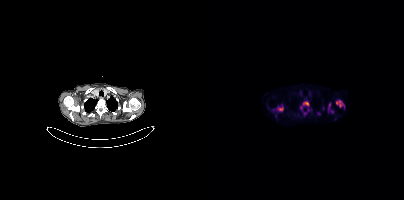
Technique: Two-panel axial: CT | PSMA PET, 18F-PSMA tracer. PET matrix 200×200, 4.1 mm in-plane voxel size.
Findings: Coordinates are pixels of the whole 404×200 image, on the PET (right) panel. (showing 8 of 10 foci) PSMA-avid tumor lesion bounding boxes (x1, y1, x2, y2): x1=336 y1=100 x2=344 y2=107; x1=277 y1=106 x2=283 y2=111; x1=303 y1=101 x2=308 y2=105; x1=328 y1=103 x2=330 y2=111. Small PSMA-avid foci (2 to 4 PET voxels across) near (center x, center y): (301, 108); (332, 111); (305, 113); (318, 113).